Two-panel axial: CT | PSMA PET, [18F]PSMA-1007 tracer.
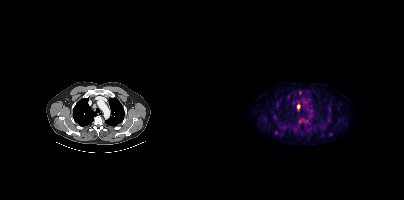
Coordinates are pixels of the whole 404×200 image, on the PET (right) panel. (showing 3 of 4 foci) PSMA-avid tumor lesion bounding box (x0,y0,x1,y1): [297,104,299,109]. Small PSMA-avid foci (2 to 4 PET voxels across) near (center x, center y): (307, 120) (299, 92).